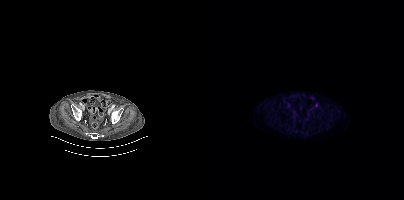
{"image_size":[404,200],"boxes_on":"pet_panel","coord_format":"x0,y0,x1,y1","lesion_bboxes":[],"small_foci_centers":[[316,104]],"modality":"PSMA PET/CT","view":"axial","tracer":"18F"}